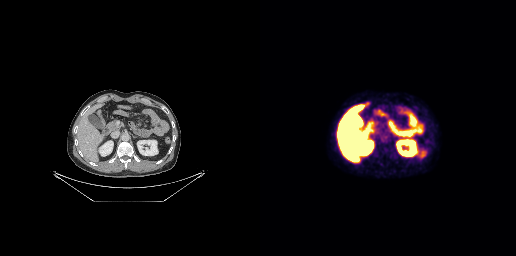
Findings: Coordinates are pixels of the whole 516×256 image, on the PET (right) panel. Small PSMA-avid focus (2 to 4 PET voxels across) near (center x, center y): (380, 136).
- Paired axial CT (left) and PSMA PET (right), 18F-PSMA tracer
- PET matrix 256×256, 2.7 mm in-plane voxel size